Left: CT. Right: PSMA PET, same axial level, 18F tracer.
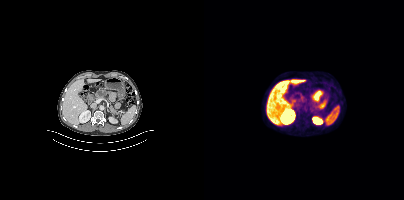
No PSMA-avid tumor lesions on this slice.